- Left: CT. Right: PSMA PET, same axial level, 18F-PSMA tracer
- slice 218 of 407
- PET matrix 200×200, 4.1 mm in-plane voxel size
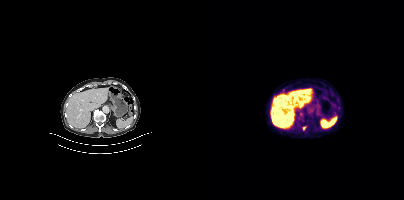
Findings: Coordinates are pixels of the whole 404×200 image, on the PET (right) panel. Small PSMA-avid focus (2 to 4 PET voxels across) near (center x, center y): (303, 127).